Paired axial CT (left) and PSMA PET (right), 18F tracer.
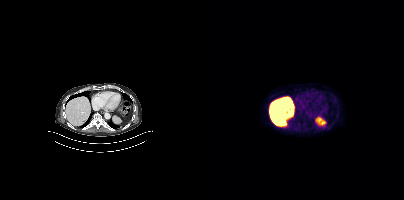
Coordinates are pixels of the whole 404×200 image, on the PET (right) panel. Small PSMA-avid focus (2 to 4 PET voxels across) near (center x, center y): (324, 126).